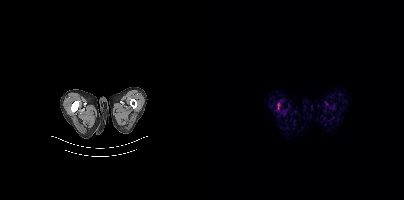
{"modality":"PSMA PET/CT","view":"axial","tracer":"18F","image_size":[404,200],"boxes_on":"pet_panel","coord_format":"x0,y0,x1,y1","lesion_bboxes":[[277,102,280,110]]}